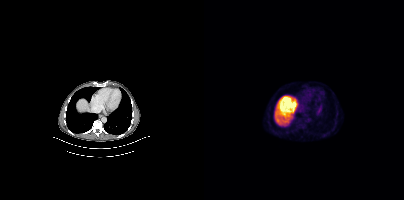
Paired axial CT (left) and PSMA PET (right), [18F]PSMA-1007 tracer. Acquired on Siemens Biograph mCT Flow 20. Slice position z = -1182 mm. No PSMA-avid tumor lesions on this slice.